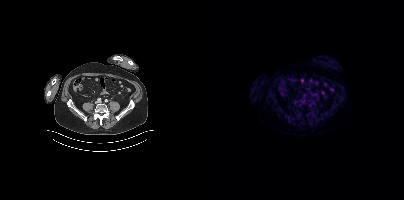
{"modality":"PSMA PET/CT","view":"axial","tracer":"68Ga","image_size":[404,200],"boxes_on":"pet_panel","coord_format":"x0,y0,x1,y1","psma_avid_lesions":false}